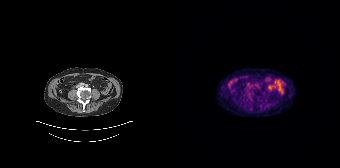
modality: PSMA PET/CT | tracer: 68Ga | view: axial
Negative for PSMA-avid disease on this slice.